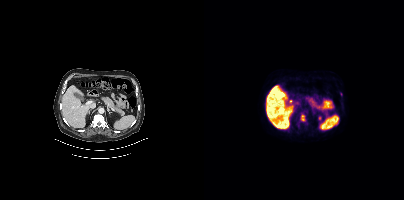
Coordinates are pixels of the whole 404×200 image, on the PET (right) panel. PSMA-avid tumor lesion bounding box (x0,y0,x1,y1): [301,115,306,121]. Small PSMA-avid focus (2 to 4 PET voxels across) near (center x, center y): (341, 94).